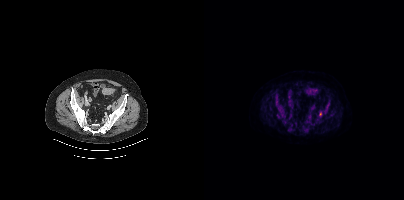
Coordinates are pixels of the whole 404×200 image, on the PET (right) panel. Small PSMA-avid focus (2 to 4 PET voxels across) near (center x, center y): (320, 113). Left: CT. Right: PSMA PET, same axial level, 18F-PSMA tracer. Acquired on Siemens Biograph mCT Flow 20. Slice 115 of 462. PET matrix 200×200, 4.1 mm in-plane voxel size.